Two-panel axial: CT | PSMA PET, 18F-PSMA tracer.
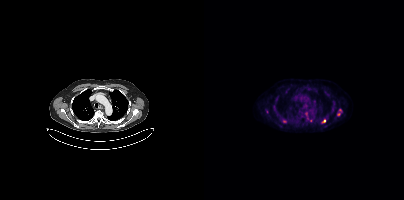
Coordinates are pixels of the whole 404×200 image, on the PET (right) panel. (showing 4 of 7 foci) Small PSMA-avid foci (2 to 4 PET voxels across) near (center x, center y): (310, 120) | (324, 121) | (266, 111) | (338, 114).